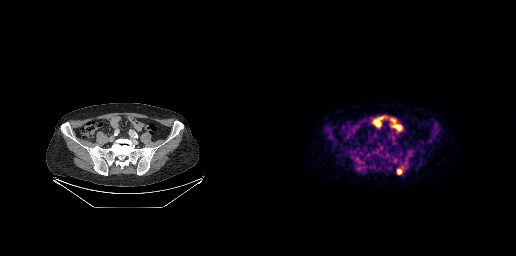
{"modality":"PSMA PET/CT","view":"axial","tracer":"18F-PSMA","image_size":[516,256],"boxes_on":"pet_panel","coord_format":"x0,y0,x1,y1","lesion_bboxes":[[397,169,401,174]]}